Left: CT. Right: PSMA PET, same axial level, [18F]PSMA-1007 tracer. Slice 250 of 423.
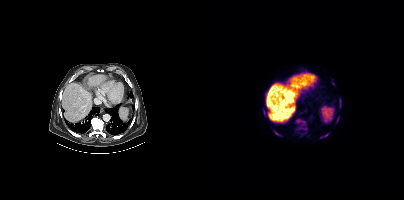
Coordinates are pixels of the whole 404×200 image, on the PET (right) panel. (showing 7 of 8 foci) PSMA-avid tumor lesion bounding boxes (x0,y0,x1,y1): [296,119,307,129] [273,130,280,135] [324,133,329,137] [339,99,340,104]. Small PSMA-avid foci (2 to 4 PET voxels across) near (center x, center y): (338, 118) (333, 83) (268, 118).